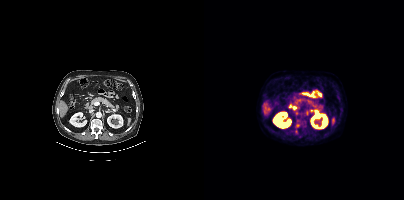
{"image_size":[404,200],"boxes_on":"pet_panel","coord_format":"x0,y0,x1,y1","lesion_bboxes":[],"small_foci_centers":[[298,125],[296,131],[296,113]],"modality":"PSMA PET/CT","view":"axial","tracer":"18F-PSMA"}